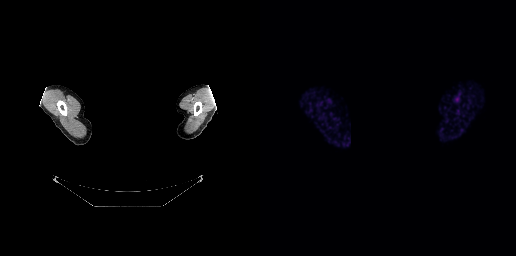
- any black rectangle over the head is a privacy mask, not anatomy
- Two-panel axial: CT | PSMA PET, 68Ga-PSMA tracer
- acquired on GE Discovery 690
- slice 254 of 263
- PET matrix 256×256, 2.7 mm in-plane voxel size
Findings: Negative for PSMA-avid disease on this slice.